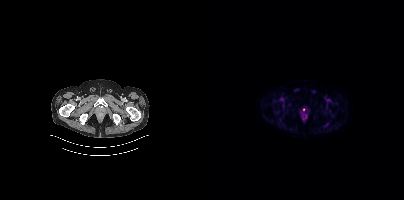
No tumor lesions annotated on this slice.